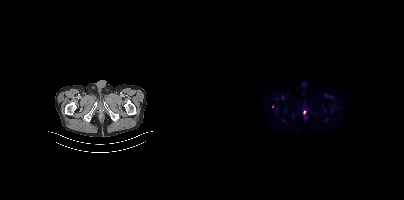
Coordinates are pixels of the whole 404×200 image, on the PET (right) panel. Small PSMA-avid focus (2 to 4 PET voxels across) near (center x, center y): (304, 112).